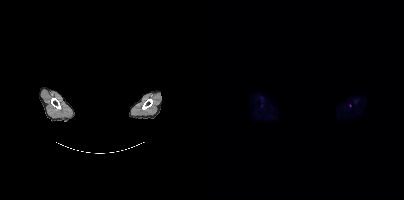
Findings: Coordinates are pixels of the whole 404×200 image, on the PET (right) panel. Small PSMA-avid foci (2 to 4 PET voxels across) near (center x, center y): (261, 105); (350, 105).
Technique: Two-panel axial: CT | PSMA PET, 18F-PSMA tracer. slice position z = 213 mm.
Note: A rectangular block over the head has been blanked out for de-identification.